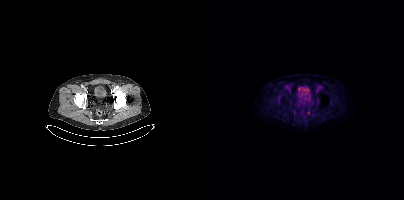
{"modality":"PSMA PET/CT","view":"axial","tracer":"18F-PSMA","image_size":[404,200],"boxes_on":"pet_panel","coord_format":"x0,y0,x1,y1","lesion_bboxes":[],"small_foci_centers":[[308,112]]}